modality: PSMA PET/CT | tracer: 18F | view: axial | PET matrix: 200×200
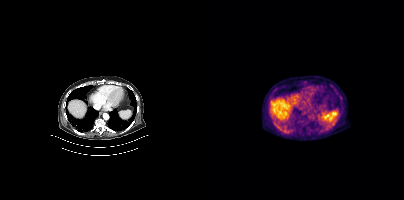
Negative for PSMA-avid disease on this slice.